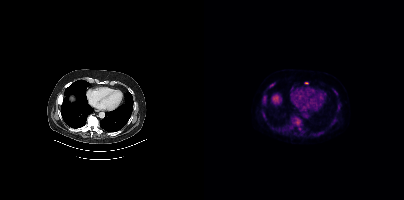
{"modality":"PSMA PET/CT","view":"axial","tracer":"[18F]PSMA-1007","image_size":[404,200],"boxes_on":"pet_panel","coord_format":"x0,y0,x1,y1","partial":true,"lesion_bboxes":[[263,98,266,103]],"small_foci_centers":[[271,85],[306,82]]}